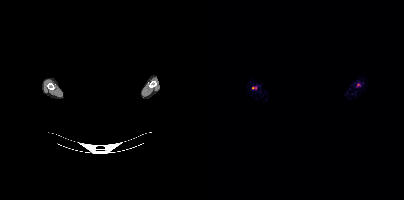
Left: CT. Right: PSMA PET, same axial level, 18F tracer. Slice 372 of 373. A rectangular block over the head has been blanked out for de-identification.
Coordinates are pixels of the whole 404×200 image, on the PET (right) panel. PSMA-avid tumor lesion bounding boxes:
| # | x0 | y0 | x1 | y1 |
|---|---|---|---|---|
| 1 | 252 | 86 | 257 | 89 |
| 2 | 356 | 83 | 360 | 87 |